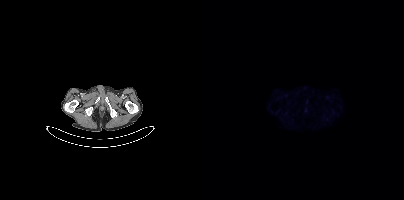
Left: CT. Right: PSMA PET, same axial level, 18F tracer. Acquired on Siemens Biograph mCT Flow 20. Slice position z = -1022 mm. This slice has no annotated PSMA-avid lesion.